Two-panel axial: CT | PSMA PET, 18F tracer. Acquired on Siemens Biograph mCT Flow 20. Slice 96 of 413. PET matrix 200×200, 4.1 mm in-plane voxel size.
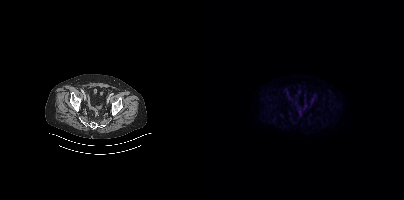
No PSMA-avid tumor lesions on this slice.